Technique: Left: CT. Right: PSMA PET, same axial level, 18F tracer. PET matrix 200×200, 4.1 mm in-plane voxel size.
Note: A rectangle over the head was blacked out to remove identifiable facial features.
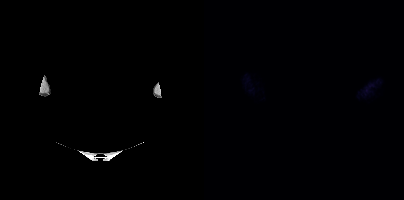
Findings: No PSMA-avid tumor lesions on this slice.